Two-panel axial: CT | PSMA PET, [18F]PSMA-1007 tracer. Acquired on Siemens Biograph mCT Flow 20. Slice 312 of 409. PET matrix 200×200, 4.1 mm in-plane voxel size.
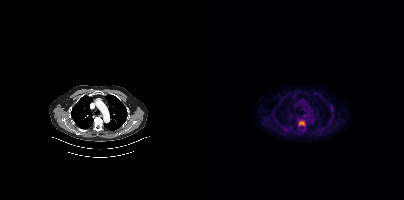
Coordinates are pixels of the whole 404×200 image, on the PET (right) panel. PSMA-avid tumor lesion bounding boxes:
| # | x0 | y0 | x1 | y1 |
|---|---|---|---|---|
| 1 | 298 | 120 | 305 | 126 |